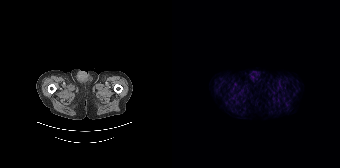
{"image_size":[340,168],"boxes_on":"pet_panel","coord_format":"x0,y0,x1,y1","psma_avid_lesions":false,"modality":"PSMA PET/CT","view":"axial","tracer":"68Ga-PSMA"}